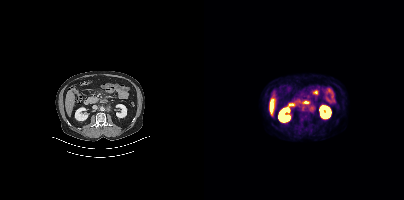
Coordinates are pixels of the whole 404×200 image, on the PET (right) panel. PSMA-avid tumor lesion bounding box (x1, y1, x2, y2): x1=310 y1=107 x2=313 y2=111. Paired axial CT (left) and PSMA PET (right), 18F-PSMA tracer. Acquired on Siemens Biograph mCT Flow 20.